Technique: Left: CT. Right: PSMA PET, same axial level, 18F-PSMA tracer. acquired on Siemens Biograph mCT Flow 20. slice 123 of 464. PET matrix 200×200, 4.1 mm in-plane voxel size.
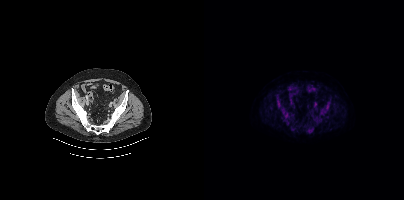
Findings: Coordinates are pixels of the whole 404×200 image, on the PET (right) panel. PSMA-avid tumor lesion bounding boxes (x0,y0,x1,y1): [280,107,288,121], [307,127,313,133], [321,108,327,112], [276,97,280,104], [327,102,330,106]. Small PSMA-avid focus (2 to 4 PET voxels across) near (center x, center y): (311, 119).